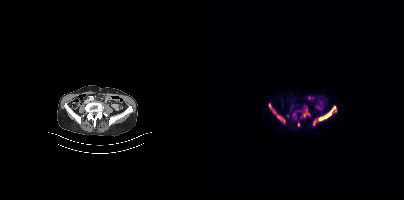
{"modality":"PSMA PET/CT","view":"axial","tracer":"[18F]PSMA-1007","image_size":[404,200],"boxes_on":"pet_panel","coord_format":"x0,y0,x1,y1","partial":true,"lesion_bboxes":[[318,105,336,120],[303,108,309,117],[277,115,284,122],[269,103,275,113],[313,119,315,125]],"small_foci_centers":[[298,124]]}